Paired axial CT (left) and PSMA PET (right), 18F-PSMA tracer.
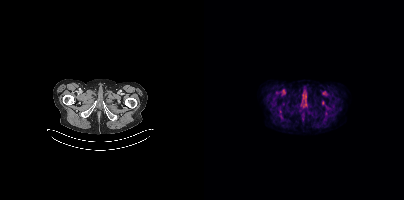
No tumor lesions annotated on this slice.